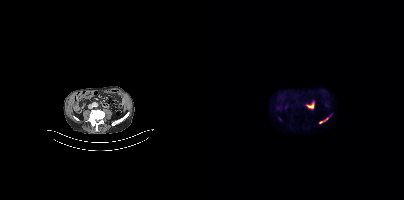
Coordinates are pixels of the whole 404×200 image, on the PET (right) panel. (showing 1 of 2 foci) PSMA-avid tumor lesion bounding box (x0,y0,x1,y1): [319,114,331,124].